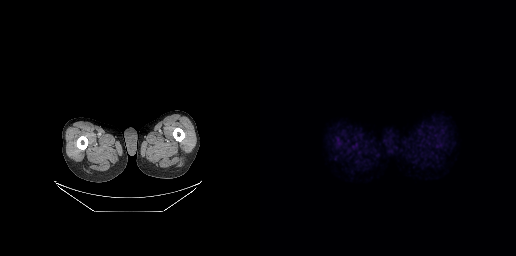
No tumor lesions annotated on this slice.